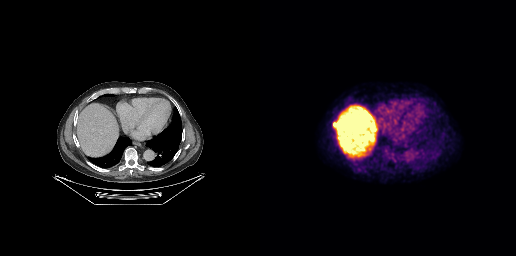
Two-panel axial: CT | PSMA PET, [18F]PSMA-1007 tracer.
Coordinates are pixels of the whole 516×256 image, on the PET (right) panel. PSMA-avid tumor lesion bounding boxes:
| # | x0 | y0 | x1 | y1 |
|---|---|---|---|---|
| 1 | 333 | 123 | 337 | 130 |